Two-panel axial: CT | PSMA PET, [68Ga]Ga-PSMA-11 tracer. Slice position z = -804 mm.
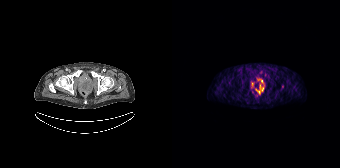
Coordinates are pixels of the whole 340×168 image, on the PET (right) panel. PSMA-avid tumor lesion bounding box (x1, y1, x2, y2): x1=256 y1=85 x2=263 y2=93. Small PSMA-avid focus (2 to 4 PET voxels across) near (center x, center y): (261, 81).